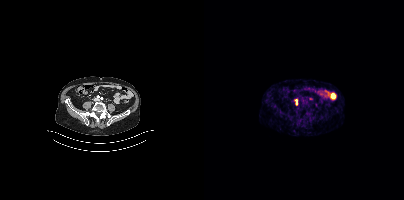
Findings: Coordinates are pixels of the whole 404×200 image, on the PET (right) panel. PSMA-avid tumor lesion bounding box (x0,y0,x1,y1): [296,99,297,104]. Small PSMA-avid focus (2 to 4 PET voxels across) near (center x, center y): (310, 98).
Technique: Paired axial CT (left) and PSMA PET (right), [68Ga]Ga-PSMA-11 tracer. PET matrix 200×200, 4.1 mm in-plane voxel size.